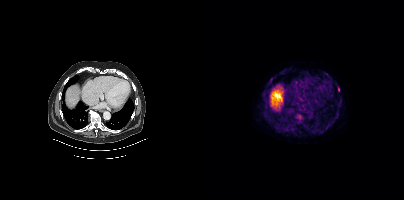
Coordinates are pixels of the whole 404×200 image, on the PET (right) panel. PSMA-avid tumor lesion bounding boxes (partial; 1 more focus not listed):
| # | x0 | y0 | x1 | y1 |
|---|---|---|---|---|
| 1 | 297 | 115 | 301 | 119 |
Left: CT. Right: PSMA PET, same axial level, 18F-PSMA tracer. Slice position z = -537 mm. PET matrix 200×200, 4.1 mm in-plane voxel size.